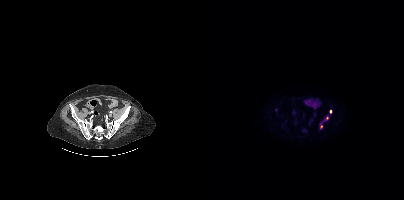
Coordinates are pixels of the whole 404×200 image, on the PET (right) panel. PSMA-avid tumor lesion bounding box (x1, y1, x2, y2): x1=325 y1=116 x2=328 y2=120. Small PSMA-avid foci (2 to 4 PET voxels across) near (center x, center y): (330, 111) / (321, 126).
modality: PSMA PET/CT | tracer: 18F-PSMA | view: axial